modality: PSMA PET/CT | tracer: 68Ga-PSMA | view: axial | PET matrix: 200×200
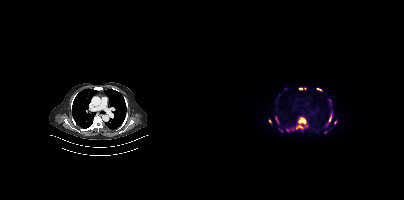
Coordinates are pixels of the whole 404×200 image, on the PET (right) panel. (showing 9 of 11 foci) PSMA-avid tumor lesion bounding boxes (x0,y0,x1,y1): [292,117,306,129], [329,100,331,105], [275,117,278,122], [286,128,289,132], [329,113,332,119], [300,88,305,89], [317,88,321,90]. Small PSMA-avid foci (2 to 4 PET voxels across) near (center x, center y): (335, 122), (270, 121).